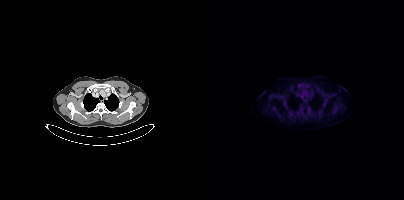
modality: PSMA PET/CT | tracer: 18F-PSMA | view: axial | PET matrix: 200×200
Coordinates are pixels of the whole 404×200 image, on the PET (right) panel. Small PSMA-avid focus (2 to 4 PET voxels across) near (center x, center y): (339, 89).